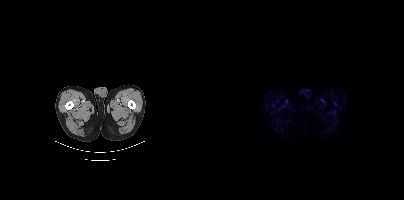
Findings: No tumor lesions annotated on this slice.
- Left: CT. Right: PSMA PET, same axial level, 18F tracer
- slice position z = -1667 mm